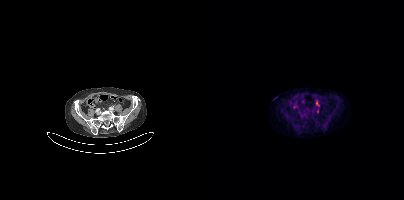
{"modality":"PSMA PET/CT","view":"axial","tracer":"18F-PSMA","image_size":[404,200],"boxes_on":"pet_panel","coord_format":"x0,y0,x1,y1","lesion_bboxes":[[316,101,319,105]]}